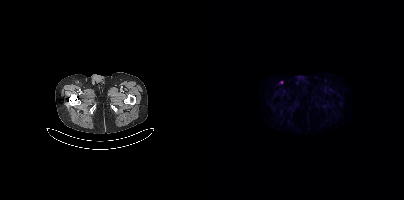
{"modality":"PSMA PET/CT","view":"axial","tracer":"18F-PSMA","image_size":[404,200],"boxes_on":"pet_panel","coord_format":"x0,y0,x1,y1","partial":true,"lesion_bboxes":[]}